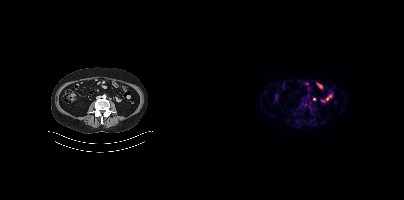
Two-panel axial: CT | PSMA PET, [18F]PSMA-1007 tracer. Acquired on Siemens Biograph mCT Flow 20. PET matrix 200×200, 4.1 mm in-plane voxel size. Coordinates are pixels of the whole 404×200 image, on the PET (right) panel. Small PSMA-avid focus (2 to 4 PET voxels across) near (center x, center y): (314, 98).